- Paired axial CT (left) and PSMA PET (right), 18F tracer
- acquired on Siemens Biograph mCT Flow 20
- slice 42 of 427
- PET matrix 200×200, 4.1 mm in-plane voxel size
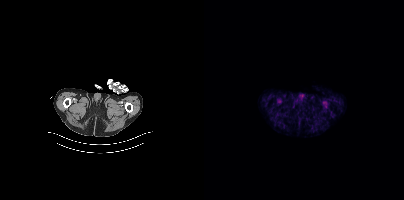
Findings: No PSMA-avid tumor lesions on this slice.